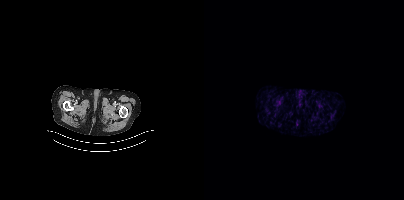
{"modality":"PSMA PET/CT","view":"axial","tracer":"68Ga","image_size":[404,200],"boxes_on":"pet_panel","coord_format":"x0,y0,x1,y1","psma_avid_lesions":false}